Technique: Paired axial CT (left) and PSMA PET (right), [68Ga]Ga-PSMA-11 tracer. acquired on GE Discovery 690.
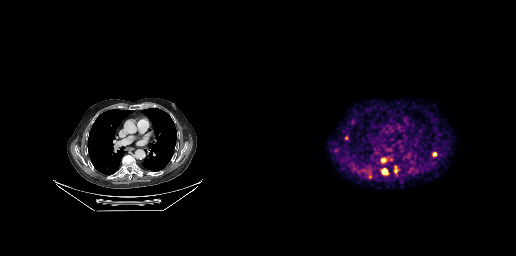
Findings: Coordinates are pixels of the whole 516×256 image, on the PET (right) panel. PSMA-avid tumor lesion bounding boxes (x0,y0,x1,y1): [394,165,398,174]; [381,158,385,163]; [387,157,392,160]; [383,169,386,173]. Small PSMA-avid foci (2 to 4 PET voxels across) near (center x, center y): (434, 153); (369, 176); (346, 137); (391, 149).